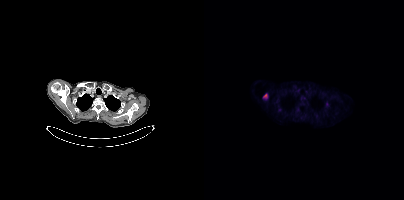
Technique: Two-panel axial: CT | PSMA PET, 18F tracer. acquired on Siemens Biograph mCT Flow 20.
Findings: Coordinates are pixels of the whole 404×200 image, on the PET (right) panel. PSMA-avid tumor lesion bounding box (x0, y0)-(x1, y1): (263, 93)-(267, 98).